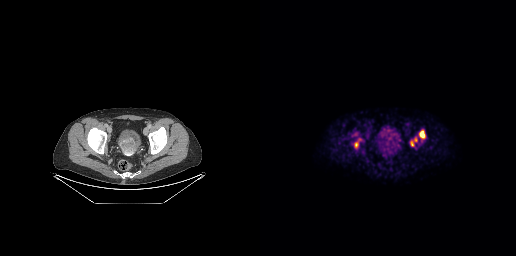
{"modality":"PSMA PET/CT","view":"axial","tracer":"[18F]PSMA-1007","image_size":[516,256],"boxes_on":"pet_panel","coord_format":"x0,y0,x1,y1","partial":true,"lesion_bboxes":[[419,129,425,139],[410,137,417,146],[354,138,360,148]]}